modality: PSMA PET/CT | tracer: 18F | view: axial | PET matrix: 200×200
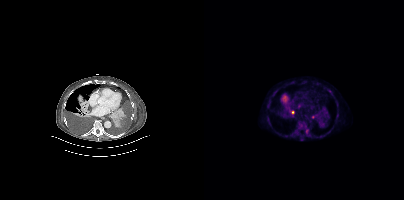
Coordinates are pixels of the whole 404×200 image, on the PET (right) panel. PSMA-avid tumor lesion bounding boxes (x0,y0,x1,y1): [300,123,305,129]; [306,129,310,136]; [291,111,294,116]. Small PSMA-avid foci (2 to 4 PET voxels across) near (center x, center y): (301, 139); (329, 91); (299, 106); (312, 116); (316, 118).